Two-panel axial: CT | PSMA PET, 18F tracer. PET matrix 200×200, 4.1 mm in-plane voxel size.
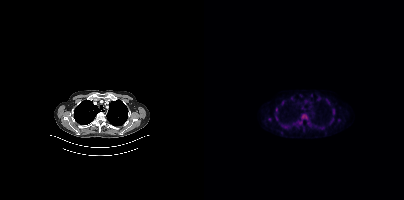
Coordinates are pixels of the whole 404×200 image, on the PET (right) panel. (showing 5 of 6 foci) PSMA-avid tumor lesion bounding box (x1, y1, x2, y2): x1=333 y1=109 x2=334 y2=113. Small PSMA-avid foci (2 to 4 PET voxels across) near (center x, center y): (276, 109) / (282, 102) / (276, 118) / (269, 119).